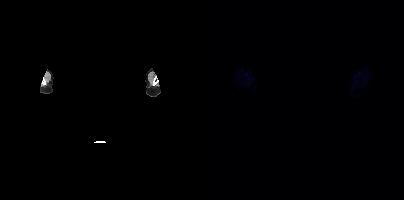
Facial anatomy redacted by setting a rectangular region of the head to black.
This slice has no annotated PSMA-avid lesion.